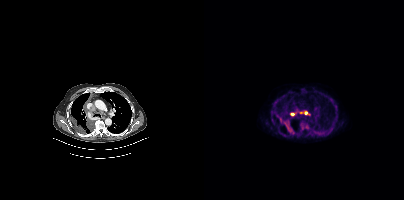
Coordinates are pixels of the whole 404×200 image, on the PET (right) panel. PSMA-avid tumor lesion bounding boxes:
| # | x0 | y0 | x1 | y1 |
|---|---|---|---|---|
| 1 | 279 | 118 | 292 | 131 |
| 2 | 301 | 123 | 307 | 129 |
| 3 | 291 | 113 | 295 | 115 |
Small PSMA-avid foci (2 to 4 PET voxels across) near (center x, center y): (301, 112); (306, 113).
Paired axial CT (left) and PSMA PET (right), [18F]PSMA-1007 tracer. Slice position z = -1088 mm.